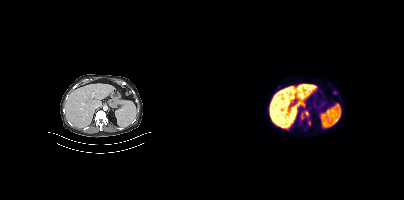
Coordinates are pixels of the whole 404×200 image, on the PET (right) panel. PSMA-avid tumor lesion bounding boxes (x1, y1, x2, y2): x1=301 y1=111 x2=308 y2=118; x1=308 y1=120 x2=310 y2=125. Small PSMA-avid focus (2 to 4 PET voxels across) near (center x, center y): (278, 86).
modality: PSMA PET/CT | tracer: 18F-PSMA | view: axial